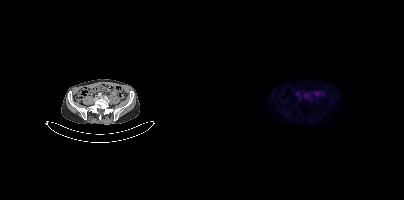
Technique: Left: CT. Right: PSMA PET, same axial level, [18F]PSMA-1007 tracer. PET matrix 200×200, 4.1 mm in-plane voxel size.
Findings: No PSMA-avid tumor lesions on this slice.